Left: CT. Right: PSMA PET, same axial level, [18F]PSMA-1007 tracer. Slice position z = 492 mm. PET matrix 200×200, 4.1 mm in-plane voxel size. Face de-identified by blanking a block of the head.
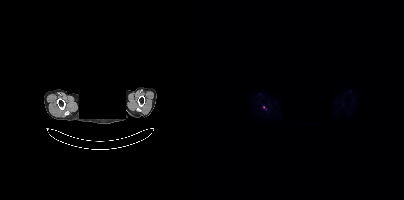
Coordinates are pixels of the whole 404×200 image, on the PET (right) panel. Small PSMA-avid focus (2 to 4 PET voxels across) near (center x, center y): (263, 107).